Technique: Left: CT. Right: PSMA PET, same axial level, 18F tracer.
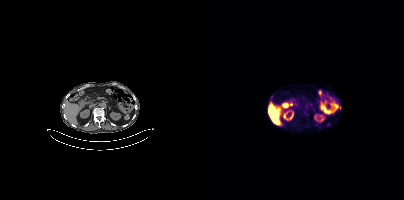
Findings: Coordinates are pixels of the whole 404×200 image, on the PET (right) panel. Small PSMA-avid focus (2 to 4 PET voxels across) near (center x, center y): (339, 107).